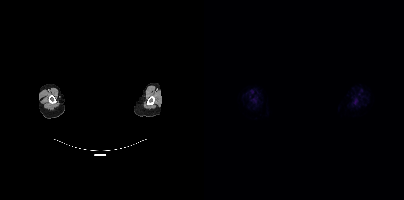
{"modality":"PSMA PET/CT","view":"axial","tracer":"[18F]PSMA-1007","image_size":[404,200],"boxes_on":"pet_panel","coord_format":"x0,y0,x1,y1","deidentification":"rectangular block over head set to black","lesion_bboxes":[[252,98,257,103],[353,101,356,105]]}